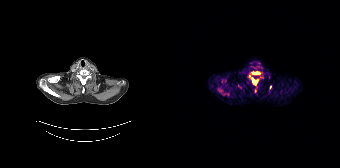
{"modality":"PSMA PET/CT","view":"axial","tracer":"68Ga-PSMA","image_size":[340,168],"boxes_on":"pet_panel","coord_format":"x0,y0,x1,y1","partial":true,"lesion_bboxes":[[252,71,259,74],[252,78,257,84]],"small_foci_centers":[[249,76],[270,87],[255,90]]}